Two-panel axial: CT | PSMA PET, 18F tracer. PET matrix 168×168, 4.1 mm in-plane voxel size. Any black rectangle over the head is a privacy mask, not anatomy.
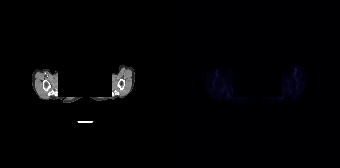
No tumor lesions annotated on this slice.